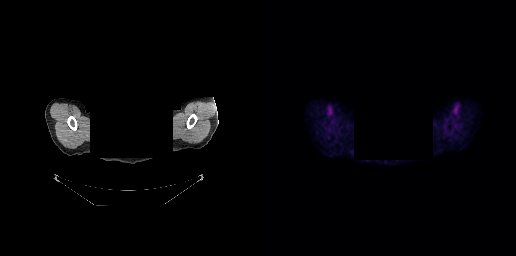
Paired axial CT (left) and PSMA PET (right), [18F]PSMA-1007 tracer. The face region was removed for patient privacy by blanking a rectangle over the head. No tumor lesions annotated on this slice.